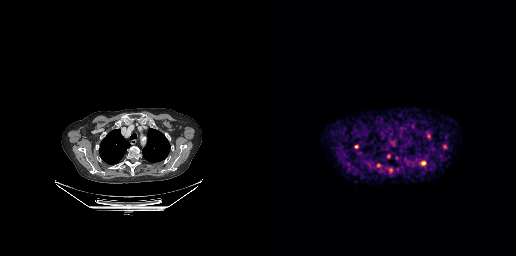
{"image_size":[516,256],"boxes_on":"pet_panel","coord_format":"x0,y0,x1,y1","lesion_bboxes":[[443,144,447,148],[389,168,392,172],[376,163,379,167]],"small_foci_centers":[[356,146],[423,163],[388,156],[396,158],[428,135]],"modality":"PSMA PET/CT","view":"axial","tracer":"68Ga"}